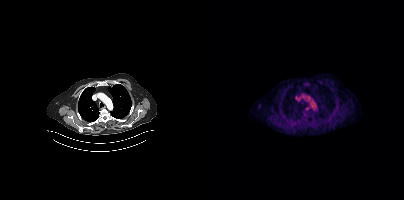
No tumor lesions annotated on this slice. Paired axial CT (left) and PSMA PET (right), [18F]PSMA-1007 tracer. Acquired on Siemens Biograph mCT Flow 20.